Technique: Paired axial CT (left) and PSMA PET (right), 18F-PSMA tracer. slice 143 of 452.
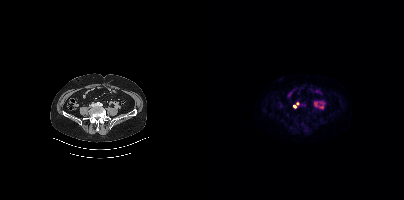
Findings: Coordinates are pixels of the whole 404×200 image, on the PET (right) panel. Small PSMA-avid foci (2 to 4 PET voxels across) near (center x, center y): (294, 106) (297, 103).